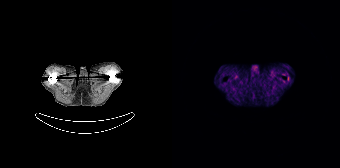
Findings: Negative for PSMA-avid disease on this slice.
- Two-panel axial: CT | PSMA PET, 68Ga tracer
- slice 21 of 165